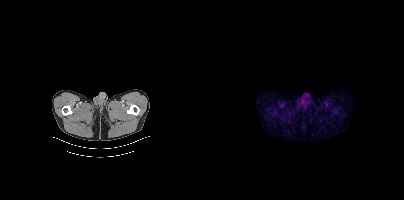
Negative for PSMA-avid disease on this slice.